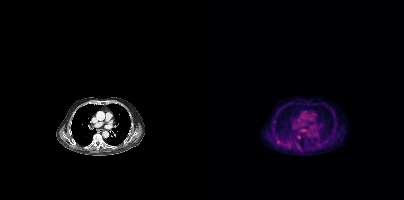
modality: PSMA PET/CT | tracer: 18F | view: axial
Coordinates are pixels of the whole 404×200 image, on the PET (right) panel. Small PSMA-avid foci (2 to 4 PET voxels across) near (center x, center y): (278, 141); (273, 122).